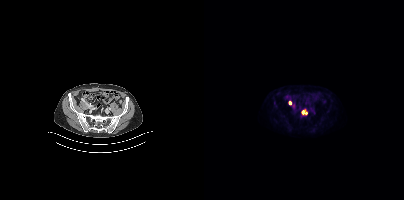
Findings: Coordinates are pixels of the whole 404×200 image, on the PET (right) panel. PSMA-avid tumor lesion bounding boxes (x1, y1, x2, y2): x1=301 y1=110 x2=307 y2=114 | x1=288 y1=100 x2=291 y2=104. Small PSMA-avid focus (2 to 4 PET voxels across) near (center x, center y): (293, 105).
- Paired axial CT (left) and PSMA PET (right), [18F]PSMA-1007 tracer
- acquired on Siemens Biograph mCT Flow 20
- slice position z = -1514 mm